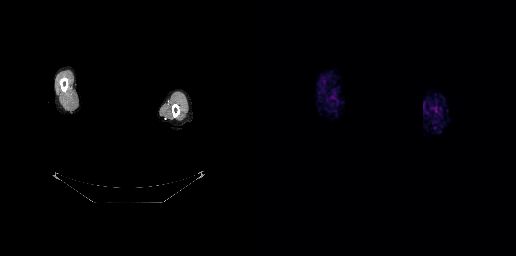
No PSMA-avid tumor lesions on this slice.
A rectangular block over the head has been blanked out for de-identification.